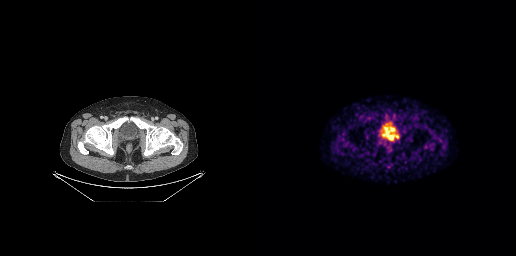
Coordinates are pixels of the whole 516×256 image, on the PET (right) panel. PSMA-avid tumor lesion bounding box (x0, y0)-(x1, y1): (389, 136)-(393, 139). Small PSMA-avid foci (2 to 4 PET voxels across) near (center x, center y): (384, 136) | (397, 136).